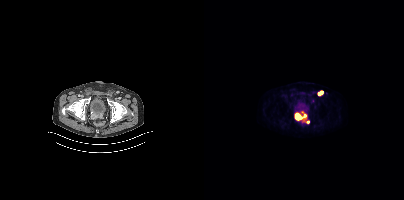
Coordinates are pixels of the whole 404×200 image, on the PET (right) panel. PSMA-avid tumor lesion bounding boxes (x0, y0)-(x1, y1): (294, 111)-(309, 123) | (318, 90)-(323, 95).